Technique: Two-panel axial: CT | PSMA PET, [18F]PSMA-1007 tracer. acquired on Siemens Biograph mCT Flow 20. slice 192 of 446.
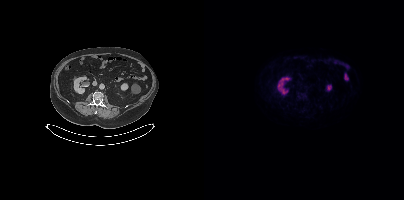
Findings: No PSMA-avid tumor lesions on this slice.